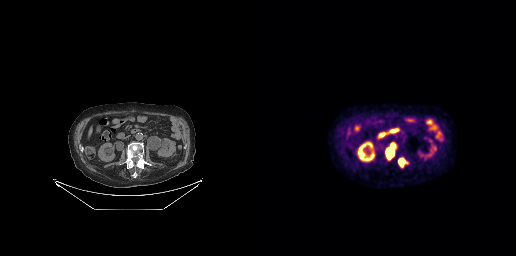
Coordinates are pixels of the whole 516×256 image, on the PET (right) panel. PSMA-avid tumor lesion bounding boxes (x0, y0)-(x1, y1): (385, 142)-(396, 160); (398, 157)-(407, 168).